modality: PSMA PET/CT | tracer: [18F]PSMA-1007 | view: axial | PET matrix: 200×200
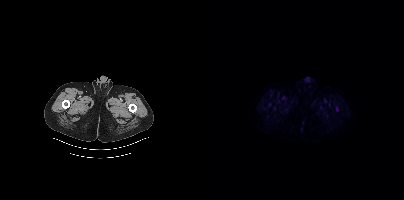
Negative for PSMA-avid disease on this slice.